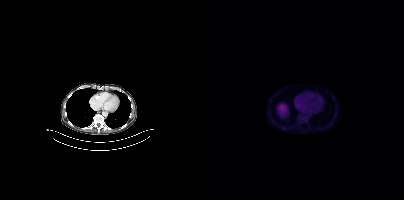
No tumor lesions annotated on this slice.